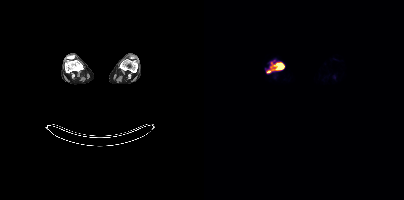
Technique: Two-panel axial: CT | PSMA PET, 18F tracer. acquired on Siemens Biograph mCT Flow 20.
Findings: Coordinates are pixels of the whole 404×200 image, on the PET (right) panel. PSMA-avid tumor lesion bounding boxes (x0,y0,x1,y1): [270,62,284,69] [267,70,271,72].